Technique: Two-panel axial: CT | PSMA PET, 18F-PSMA tracer. slice position z = -1105 mm. PET matrix 200×200, 4.1 mm in-plane voxel size.
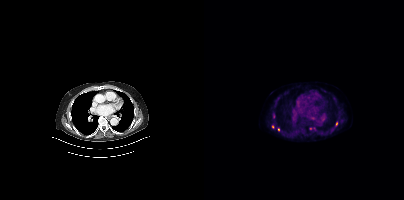
Findings: Coordinates are pixels of the whole 404×200 image, on the PET (right) panel. PSMA-avid tumor lesion bounding boxes (x0, y0)-(x1, y1): (309, 127)-(313, 129); (273, 114)-(274, 118). Small PSMA-avid foci (2 to 4 PET voxels across) near (center x, center y): (336, 123); (272, 126); (278, 129).